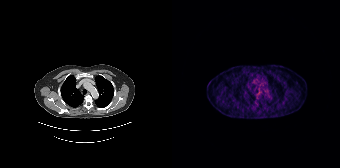
Left: CT. Right: PSMA PET, same axial level, [68Ga]Ga-PSMA-11 tracer. No tumor lesions annotated on this slice.